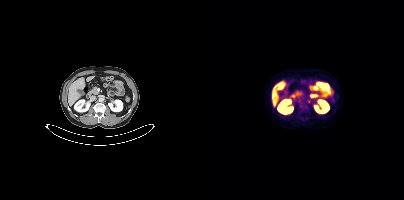
No tumor lesions annotated on this slice.